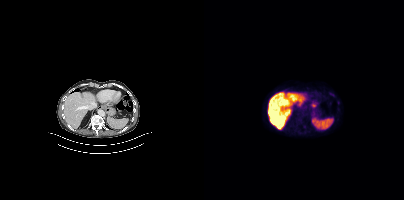
modality: PSMA PET/CT | tracer: 18F | view: axial
This slice has no annotated PSMA-avid lesion.